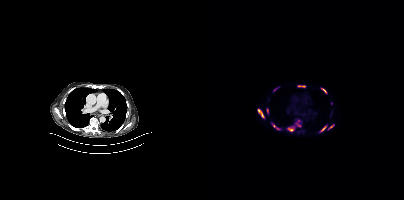
Paired axial CT (left) and PSMA PET (right), [18F]PSMA-1007 tracer. PET matrix 200×200, 4.1 mm in-plane voxel size.
Coordinates are pixels of the whole 404×200 image, on the PET (right) panel. PSMA-avid tumor lesion bounding boxes:
| # | x0 | y0 | x1 | y1 |
|---|---|---|---|---|
| 1 | 257 | 108 | 264 | 117 |
| 2 | 320 | 126 | 326 | 132 |
| 3 | 287 | 127 | 293 | 131 |
| 4 | 297 | 85 | 305 | 87 |
| 5 | 272 | 123 | 279 | 129 |
| 6 | 328 | 124 | 334 | 130 |
| 7 | 321 | 88 | 326 | 93 |
| 8 | 267 | 108 | 268 | 113 |
Small PSMA-avid foci (2 to 4 PET voxels across) near (center x, center y): (275, 89); (299, 125).